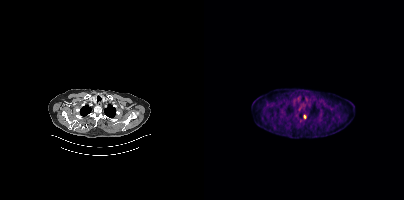
Coordinates are pixels of the whole 404×200 image, on the PET (right) panel. Small PSMA-avid focus (2 to 4 PET voxels across) near (center x, center y): (304, 116).